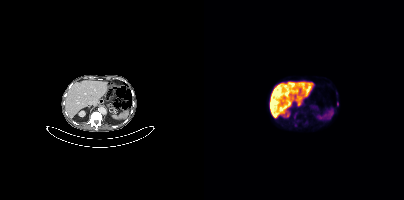
Technique: Two-panel axial: CT | PSMA PET, 18F-PSMA tracer. PET matrix 200×200, 4.1 mm in-plane voxel size.
Findings: Coordinates are pixels of the whole 404×200 image, on the PET (right) panel. Small PSMA-avid focus (2 to 4 PET voxels across) near (center x, center y): (337, 103).